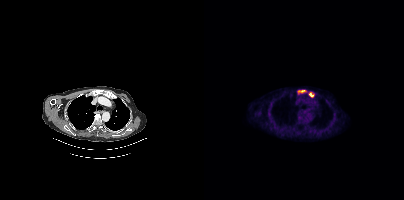
{"modality":"PSMA PET/CT","view":"axial","tracer":"18F-PSMA","image_size":[404,200],"boxes_on":"pet_panel","coord_format":"x0,y0,x1,y1","lesion_bboxes":[[298,90,306,93],[309,92,314,97]]}